Two-panel axial: CT | PSMA PET, [18F]PSMA-1007 tracer. Acquired on Siemens Biograph mCT Flow 20. Slice position z = -1588 mm. PET matrix 200×200, 4.1 mm in-plane voxel size.
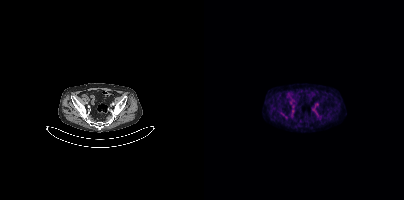
No PSMA-avid tumor lesions on this slice.